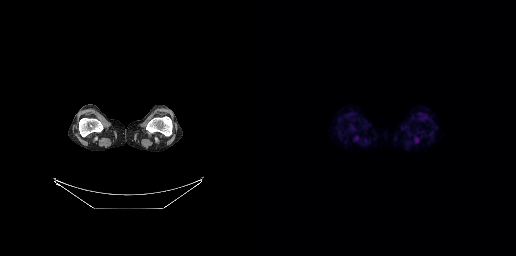
No tumor lesions annotated on this slice. Paired axial CT (left) and PSMA PET (right), 18F-PSMA tracer. Acquired on GE Discovery 690. Slice 14 of 371. PET matrix 256×256, 2.7 mm in-plane voxel size.